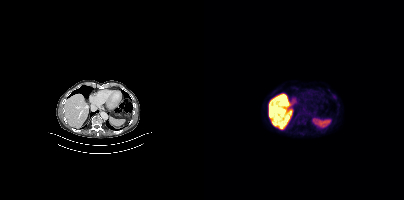
- Two-panel axial: CT | PSMA PET, 18F-PSMA tracer
- slice 245 of 421
- PET matrix 200×200, 4.1 mm in-plane voxel size
Findings: No PSMA-avid tumor lesions on this slice.